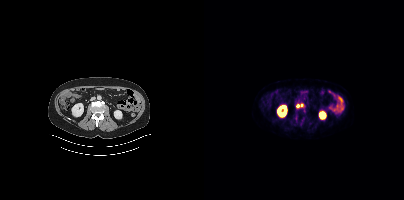
{"modality":"PSMA PET/CT","view":"axial","tracer":"18F-PSMA","image_size":[404,200],"boxes_on":"pet_panel","coord_format":"x0,y0,x1,y1","lesion_bboxes":[],"small_foci_centers":[[297,105],[301,105]]}